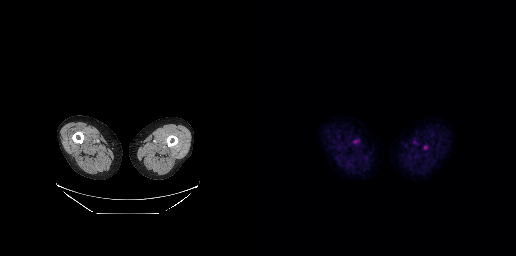
This slice has no annotated PSMA-avid lesion.